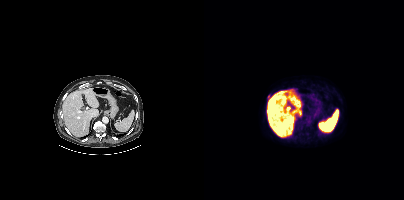
modality: PSMA PET/CT | tracer: [18F]PSMA-1007 | view: axial
Coordinates are pixels of the whole 404×200 image, on the PET (right) panel. Small PSMA-avid focus (2 to 4 PET voxels across) near (center x, center y): (268, 96).